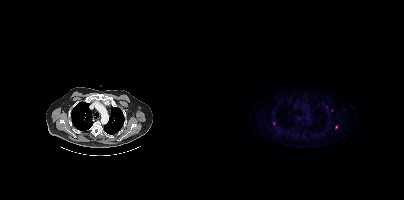
Coordinates are pixels of the whole 404×200 image, on the PET (right) panel. (showing 2 of 3 foci) Small PSMA-avid foci (2 to 4 PET voxels across) near (center x, center y): (273, 123); (336, 127).